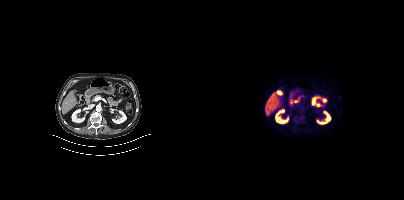
{"modality":"PSMA PET/CT","view":"axial","tracer":"[18F]PSMA-1007","image_size":[404,200],"boxes_on":"pet_panel","coord_format":"x0,y0,x1,y1","psma_avid_lesions":false}